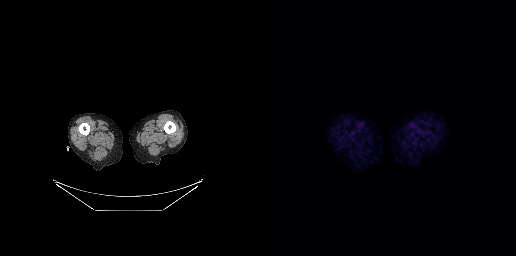
No tumor lesions annotated on this slice. Paired axial CT (left) and PSMA PET (right), 18F tracer. Slice position z = -811 mm. PET matrix 256×256, 2.7 mm in-plane voxel size.